- Left: CT. Right: PSMA PET, same axial level, 68Ga-PSMA tracer
- acquired on Siemens Biograph 64-4R TruePoint
- slice 129 of 165
- PET matrix 168×168, 4.1 mm in-plane voxel size
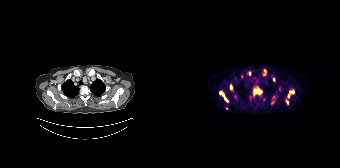
Findings: Coordinates are pixels of the whole 340×168 image, on the PET (right) panel. (showing 9 of 10 foci) PSMA-avid tumor lesion bounding boxes (x1, y1, x2, y2): x1=255 y1=89 x2=261 y2=93; x1=220 y1=91 x2=227 y2=101; x1=263 y1=69 x2=266 y2=74; x1=230 y1=85 x2=231 y2=89. Small PSMA-avid foci (2 to 4 PET voxels across) near (center x, center y): (291, 92); (274, 79); (249, 73); (288, 96); (226, 108).